Technique: Left: CT. Right: PSMA PET, same axial level, 18F-PSMA tracer. slice position z = -1314 mm.
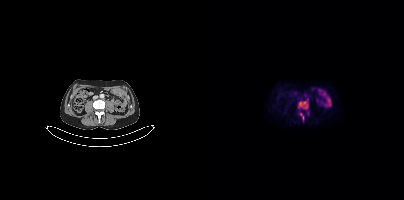
Findings: Coordinates are pixels of the whole 404×200 image, on the PET (right) panel. PSMA-avid tumor lesion bounding boxes (x0,y0,x1,y1): [298,101,308,108], [300,113,303,119].